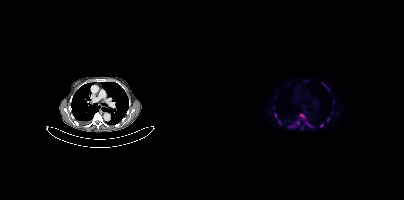
Coordinates are pixels of the whole 404×200 image, on the PET (right) panel. (showing 10 of 11 foci) PSMA-avid tumor lesion bounding boxes (x0, y0)-(x1, y1): (300, 114)-(304, 118) / (306, 122)-(312, 127) / (320, 123)-(323, 127). Small PSMA-avid foci (2 to 4 PET voxels across) near (center x, center y): (275, 115) / (298, 122) / (327, 119) / (325, 85) / (328, 89) / (279, 122) / (322, 83). Left: CT. Right: PSMA PET, same axial level, 18F tracer.